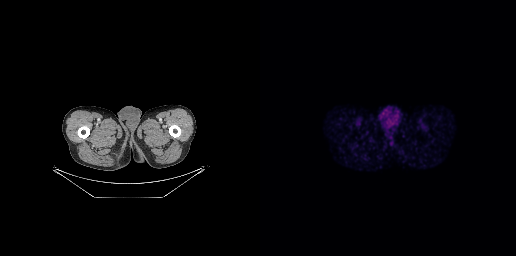
Technique: Left: CT. Right: PSMA PET, same axial level, 68Ga-PSMA tracer. acquired on GE Discovery 690. PET matrix 256×256, 2.7 mm in-plane voxel size.
Findings: Negative for PSMA-avid disease on this slice.